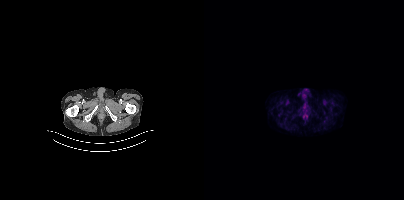
No tumor lesions annotated on this slice.